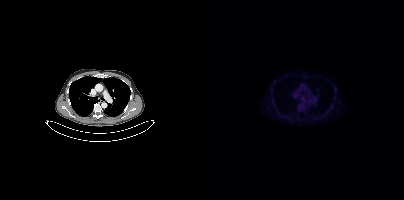
Coordinates are pixels of the whole 404×200 image, on the PET (right) panel. Small PSMA-avid focus (2 to 4 PET voxels across) near (center x, center y): (302, 98).